Paired axial CT (left) and PSMA PET (right), [18F]PSMA-1007 tracer. Acquired on Siemens Biograph mCT Flow 20. PET matrix 200×200, 4.1 mm in-plane voxel size.
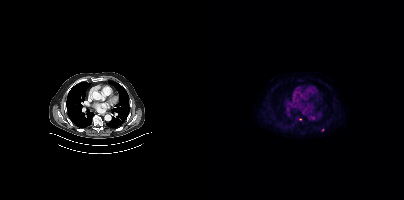
Coordinates are pixels of the whole 404×200 image, on the PET (right) panel. (showing 1 of 2 foci) Small PSMA-avid focus (2 to 4 PET voxels across) near (center x, center y): (323, 130).